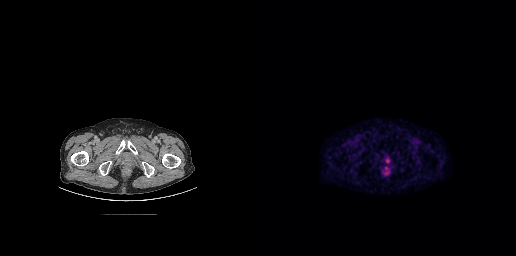
Technique: Two-panel axial: CT | PSMA PET, 18F-PSMA tracer.
Findings: Coordinates are pixels of the whole 516×256 image, on the PET (right) panel. Small PSMA-avid focus (2 to 4 PET voxels across) near (center x, center y): (387, 160).